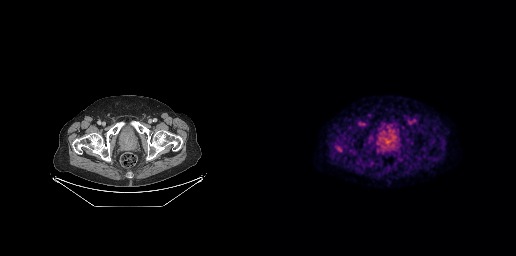
- Paired axial CT (left) and PSMA PET (right), 18F tracer
- acquired on GE Discovery 690
- PET matrix 256×256, 2.7 mm in-plane voxel size
Findings: Coordinates are pixels of the whole 516×256 image, on the PET (right) panel. PSMA-avid tumor lesion bounding box (x0, y0)-(x1, y1): (337, 147)-(341, 151).